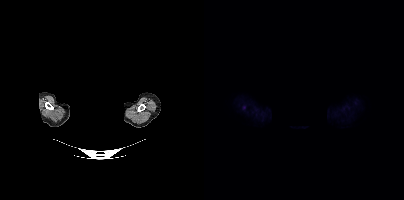
Technique: Two-panel axial: CT | PSMA PET, [18F]PSMA-1007 tracer. slice 414 of 450. PET matrix 200×200, 4.1 mm in-plane voxel size.
Note: The face region was removed for patient privacy by blanking a rectangle over the head.
Findings: Coordinates are pixels of the whole 404×200 image, on the PET (right) panel. Small PSMA-avid focus (2 to 4 PET voxels across) near (center x, center y): (243, 107).